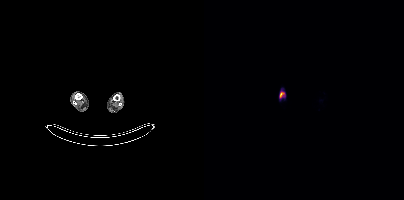
- Paired axial CT (left) and PSMA PET (right), 18F-PSMA tracer
- PET matrix 200×200, 4.1 mm in-plane voxel size
Findings: Coordinates are pixels of the whole 404×200 image, on the PET (right) panel. PSMA-avid tumor lesion bounding box (x0, y0)-(x1, y1): (279, 91)-(284, 98).